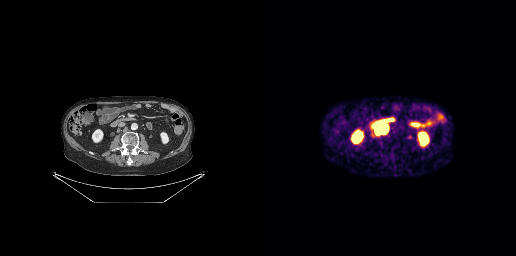
- Left: CT. Right: PSMA PET, same axial level, 68Ga tracer
Findings: Coordinates are pixels of the whole 516×256 image, on the PET (right) panel. PSMA-avid tumor lesion bounding box (x1, y1, x2, y2): x1=377 y1=128 x2=386 y2=133.